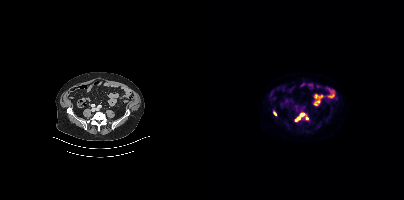
Coordinates are pixels of the whole 404×200 image, on the PET (right) panel. PSMA-avid tumor lesion bounding box (x0,y0,x1,y1): [295,113,304,121]. Small PSMA-avid foci (2 to 4 PET voxels across) near (center x, center y): (307, 118); (275, 113).